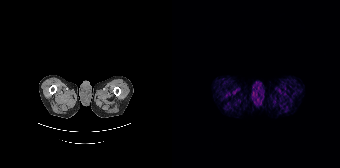
Left: CT. Right: PSMA PET, same axial level, 68Ga-PSMA tracer. Acquired on Siemens Biograph 64-4R TruePoint. Negative for PSMA-avid disease on this slice.